Technique: Paired axial CT (left) and PSMA PET (right), [18F]PSMA-1007 tracer. PET matrix 200×200, 4.1 mm in-plane voxel size.
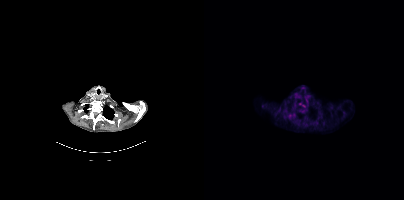
Findings: Coordinates are pixels of the whole 404×200 image, on the PET (right) panel. Small PSMA-avid focus (2 to 4 PET voxels across) near (center x, center y): (303, 105).